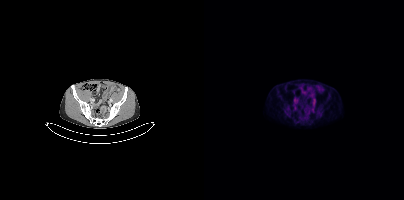
{"modality":"PSMA PET/CT","view":"axial","tracer":"18F","image_size":[404,200],"boxes_on":"pet_panel","coord_format":"x0,y0,x1,y1","lesion_bboxes":[],"small_foci_centers":[[287,112]]}